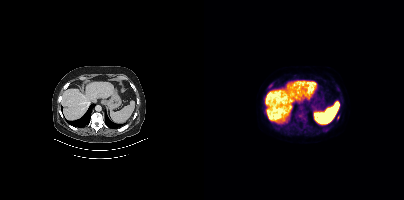
Findings: Coordinates are pixels of the whole 404×200 image, on the PET (right) panel. (showing 6 of 7 foci) PSMA-avid tumor lesion bounding boxes (x0,y0,x1,y1): [296,113,307,124]; [295,122,299,126]; [268,84,272,88]; [336,86,340,90]; [323,128,326,132]. Small PSMA-avid focus (2 to 4 PET voxels across) near (center x, center y): (300, 129).
- Left: CT. Right: PSMA PET, same axial level, [18F]PSMA-1007 tracer
- slice position z = -1023 mm
- PET matrix 200×200, 4.1 mm in-plane voxel size